modality: PSMA PET/CT | tracer: 18F-PSMA | view: axial
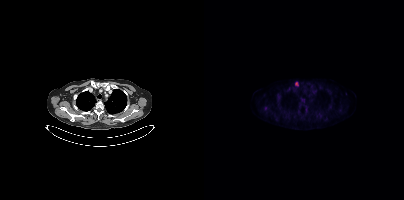
Coordinates are pixels of the whole 404×200 image, on the PET (right) panel. PSMA-avid tumor lesion bounding box (x0,y0,x1,y1): [295,82,298,86].